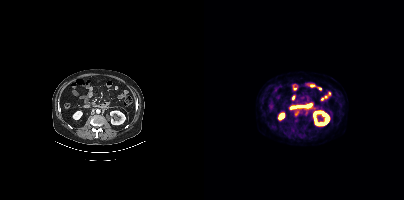
Paired axial CT (left) and PSMA PET (right), 18F tracer. Acquired on Siemens Biograph mCT Flow 20. Coordinates are pixels of the whole 404×200 image, on the PET (right) panel. Small PSMA-avid focus (2 to 4 PET voxels across) near (center x, center y): (296, 114).